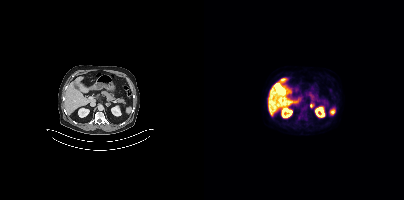
Coordinates are pixels of the whole 404×200 image, on the PET (right) panel. PSMA-avid tumor lesion bounding box (x1, y1, x2, y2): x1=310 y1=103 x2=314 y2=107. Two-panel axial: CT | PSMA PET, 18F-PSMA tracer. Slice 205 of 389. PET matrix 200×200, 4.1 mm in-plane voxel size.